Technique: Two-panel axial: CT | PSMA PET, [18F]PSMA-1007 tracer.
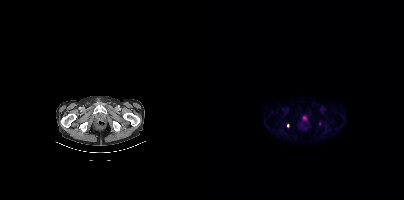
Findings: Coordinates are pixels of the whole 404×200 image, on the PET (right) panel. Small PSMA-avid foci (2 to 4 PET voxels across) near (center x, center y): (319, 123) / (287, 125).